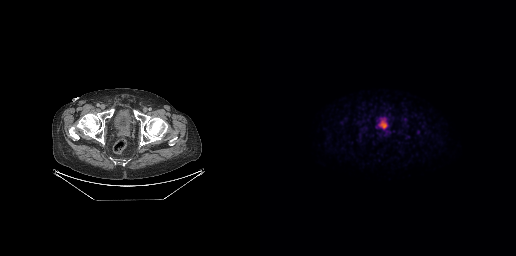
Only PSMA-avid lesion pieces thinner than 2 PET voxels on this slice (not listed).
modality: PSMA PET/CT | tracer: [18F]PSMA-1007 | view: axial